modality: PSMA PET/CT | tracer: 18F-PSMA | view: axial | PET matrix: 168×168
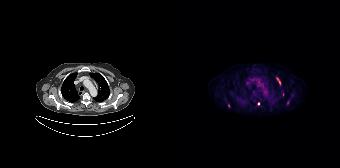
Coordinates are pixels of the whole 340×168 image, on the PET (right) panel. (showing 4 of 6 foci) PSMA-avid tumor lesion bounding box (x0, y0)-(x1, y1): (276, 77)-(280, 85). Small PSMA-avid foci (2 to 4 PET voxels across) near (center x, center y): (258, 103); (228, 105); (287, 102).